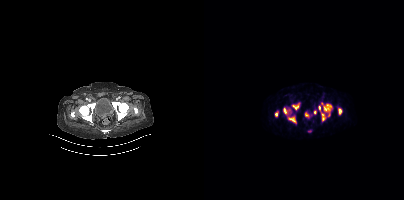
Technique: Left: CT. Right: PSMA PET, same axial level, 68Ga tracer. acquired on Siemens Biograph mCT Flow 20.
Findings: No tumor lesions annotated on this slice.